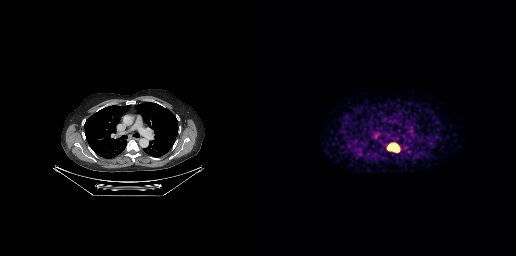
- Two-panel axial: CT | PSMA PET, 68Ga-PSMA tracer
- slice 230 of 299
Findings: Coordinates are pixels of the whole 516×256 image, on the PET (right) panel. PSMA-avid tumor lesion bounding box (x0,y0,x1,y1): [387,142,400,152].